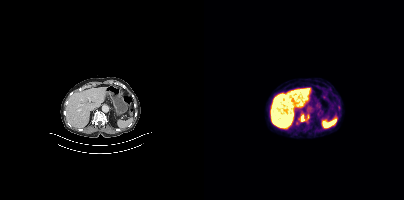
{"modality":"PSMA PET/CT","view":"axial","tracer":"[18F]PSMA-1007","image_size":[404,200],"boxes_on":"pet_panel","coord_format":"x0,y0,x1,y1","partial":true,"lesion_bboxes":[[301,115,304,121]],"small_foci_centers":[[296,122]]}